- Left: CT. Right: PSMA PET, same axial level, 68Ga tracer
- slice position z = -774 mm
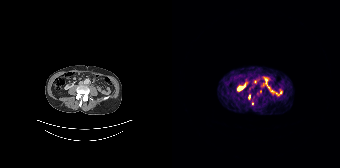
Findings: Coordinates are pixels of the whole 340×168 image, on the PET (right) panel. PSMA-avid tumor lesion bounding box (x0,y0,x1,y1): [248,95,250,99]. Small PSMA-avid foci (2 to 4 PET voxels across) near (center x, center y): (260, 91), (252, 103).